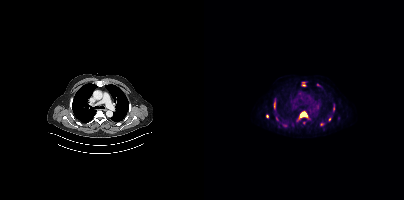
Coordinates are pixels of the whole 404×200 image, on the PET (right) panel. (showing 8 of 11 foci) PSMA-avid tumor lesion bounding boxes (x1, y1, x2, y2): x1=300 y1=112 x2=307 y2=117; x1=274 y1=103 x2=275 y2=108; x1=333 y1=107 x2=334 y2=111. Small PSMA-avid foci (2 to 4 PET voxels across) near (center x, center y): (304, 122); (267, 116); (321, 124); (329, 119); (317, 84).